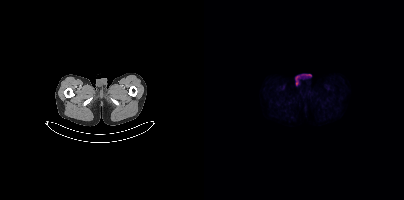
This slice has no annotated PSMA-avid lesion.